A rectangular block over the head has been blanked out for de-identification.
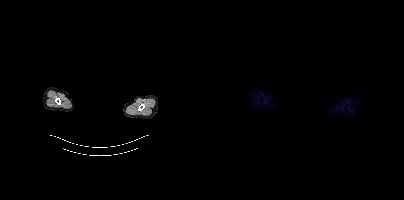
No PSMA-avid tumor lesions on this slice.